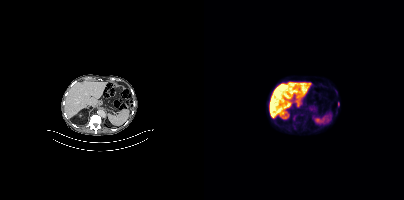
Left: CT. Right: PSMA PET, same axial level, 18F-PSMA tracer. Acquired on Siemens Biograph mCT Flow 20. Coordinates are pixels of the whole 404×200 image, on the PET (right) panel. Small PSMA-avid focus (2 to 4 PET voxels across) near (center x, center y): (338, 104).